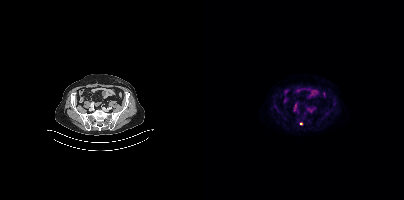
Coordinates are pixels of the whole 404×200 image, on the PET (right) panel. Small PSMA-avid foci (2 to 4 PET voxels across) near (center x, center y): (301, 118); (301, 123).